Technique: Left: CT. Right: PSMA PET, same axial level, 68Ga tracer. slice 41 of 195. PET matrix 168×168, 4.1 mm in-plane voxel size.
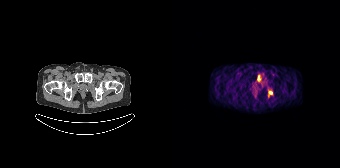
Findings: Coordinates are pixels of the whole 340×168 image, on the PET (right) panel. PSMA-avid tumor lesion bounding boxes (x0,y0,x1,y1): [268,90,272,97]; [257,74,261,81].